modality: PSMA PET/CT | tracer: 18F-PSMA | view: axial
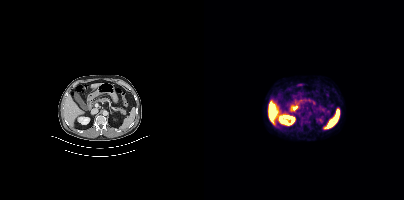
No PSMA-avid tumor lesions on this slice.